modality: PSMA PET/CT | tracer: [18F]PSMA-1007 | view: axial | PET matrix: 168×168
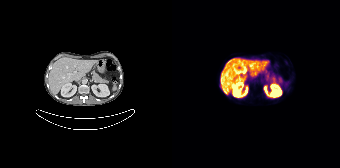
No tumor lesions annotated on this slice.